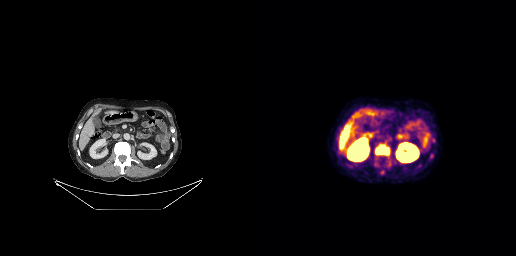
Coordinates are pixels of the whole 516×256 image, on the PET (right) panel. PSMA-avid tumor lesion bounding box (x0, y0)-(x1, y1): (375, 144)-(389, 155). Left: CT. Right: PSMA PET, same axial level, 18F-PSMA tracer. Acquired on GE Discovery 690. Slice position z = -486 mm. PET matrix 256×256, 2.7 mm in-plane voxel size.